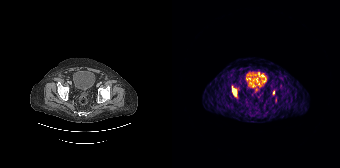
{"modality":"PSMA PET/CT","view":"axial","tracer":"68Ga","image_size":[340,168],"boxes_on":"pet_panel","coord_format":"x0,y0,x1,y1","partial":true,"lesion_bboxes":[[232,89,236,95]],"small_foci_centers":[[273,92]]}